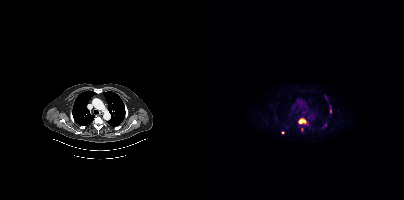
{"modality":"PSMA PET/CT","view":"axial","tracer":"18F-PSMA","image_size":[404,200],"boxes_on":"pet_panel","coord_format":"x0,y0,x1,y1","partial":true,"lesion_bboxes":[[299,119,307,124]],"small_foci_centers":[[302,129],[325,125],[330,111],[283,132],[325,97]]}